Two-panel axial: CT | PSMA PET, 68Ga-PSMA tracer. Acquired on Siemens Biograph 64-4R TruePoint. Slice 94 of 165.
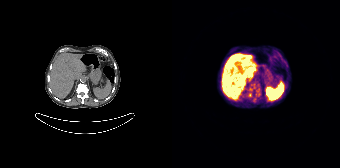
Coordinates are pixels of the whole 340×168 image, on the PET (right) panel. (showing 3 of 6 foci) Small PSMA-avid foci (2 to 4 PET voxels across) near (center x, center y): (250, 94), (258, 89), (258, 94).